Left: CT. Right: PSMA PET, same axial level, 18F-PSMA tracer. Slice position z = -1027 mm. PET matrix 200×200, 4.1 mm in-plane voxel size.
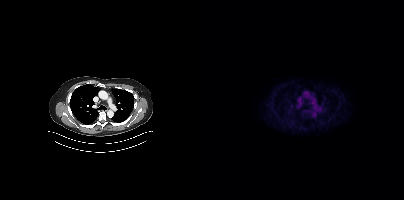
Coordinates are pixels of the whole 404×200 image, on the PET (right) panel. Small PSMA-avid focus (2 to 4 PET voxels across) near (center x, center y): (317, 105).